Technique: Two-panel axial: CT | PSMA PET, 18F tracer.
Note: Privacy masking over the head, with the pixels inside a rectangle set to black.
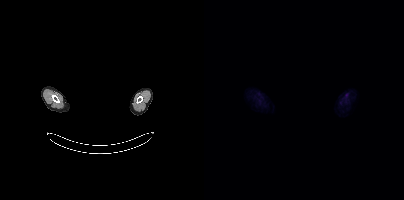
Findings: Negative for PSMA-avid disease on this slice.